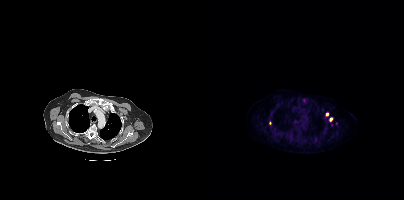
Coordinates are pixels of the whole 404×200 image, on the PET (right) panel. (showing 1 of 3 foci) Small PSMA-avid focus (2 to 4 PET voxels across) near (center x, center y): (330, 119).